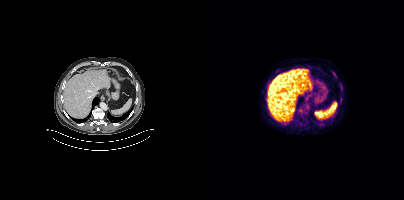
Coordinates are pixels of the whole 404×200 image, on the PET (right) panel. PSMA-avid tumor lesion bounding box (x0,y0,x1,y1): [332,72,335,76].